Two-panel axial: CT | PSMA PET, 18F-PSMA tracer. Acquired on Siemens Biograph mCT Flow 20. Slice position z = -350 mm. PET matrix 200×200, 4.1 mm in-plane voxel size.
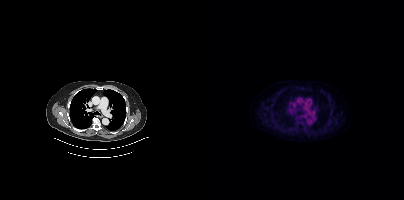
Negative for PSMA-avid disease on this slice.